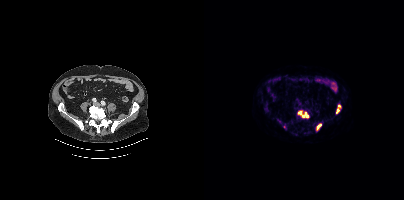
Coordinates are pixels of the whole 404×200 image, on the PET (right) panel. PSMA-avid tumor lesion bounding boxes (partial; 1 more focus not listed):
| # | x0 | y0 | x1 | y1 |
|---|---|---|---|---|
| 1 | 336 | 104 | 341 | 113 |
| 2 | 298 | 111 | 308 | 117 |
| 3 | 316 | 124 | 321 | 130 |
Two-panel axial: CT | PSMA PET, [18F]PSMA-1007 tracer. PET matrix 200×200, 4.1 mm in-plane voxel size.